Two-panel axial: CT | PSMA PET, [18F]PSMA-1007 tracer.
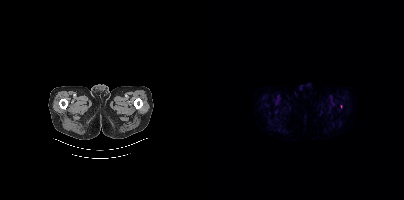
Only PSMA-avid lesion pieces thinner than 2 PET voxels on this slice (not listed).